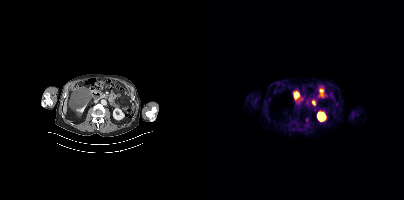
{"modality":"PSMA PET/CT","view":"axial","tracer":"18F","image_size":[404,200],"boxes_on":"pet_panel","coord_format":"x0,y0,x1,y1","partial":true,"lesion_bboxes":[]}